modality: PSMA PET/CT | tracer: 18F | view: axial
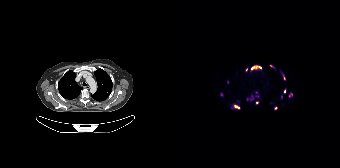
Coordinates are pixels of the whole 340×168 image, on the PET (right) panel. (showing 15 of 16 foci) PSMA-avid tumor lesion bounding boxes (x0,y0,x1,y1): [251,65,261,70] [233,104,240,109] [282,73,285,80] [288,93,292,97] [270,65,274,68] [284,89,286,93] [250,95,253,99]. Small PSMA-avid foci (2 to 4 PET voxels across) near (center x, center y): (257, 102) (275, 108) (221, 94) (281, 97) (227, 82) (246, 69) (257, 96) (247, 99).